modality: PSMA PET/CT | tracer: 18F-PSMA | view: axial
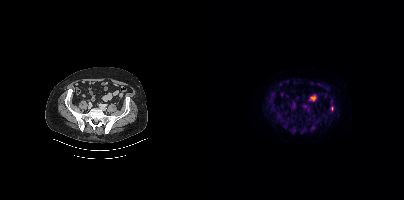
Coordinates are pixels of the whole 404×200 image, on the PET (right) panel. Small PSMA-avid focus (2 to 4 PET voxels across) near (center x, center y): (332, 108).